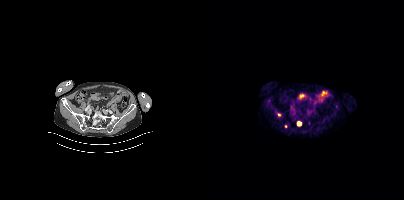
modality: PSMA PET/CT | tracer: 18F-PSMA | view: axial | PET matrix: 200×200
Coordinates are pixels of the whole 404×200 image, on the PET (right) panel. PSMA-avid tumor lesion bounding box (x0,y0,x1,y1): [296,121,302,126]. Small PSMA-avid foci (2 to 4 PET voxels across) near (center x, center y): (286, 126); (279, 114).